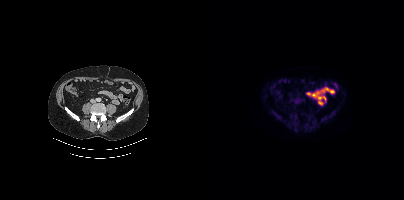
Coordinates are pixels of the whole 404×200 image, on the PET (right) panel. (showing 5 of 7 foci) PSMA-avid tumor lesion bounding boxes (x0, y0)-(x1, y1): (320, 115)-(328, 122) | (296, 102)-(300, 104). Small PSMA-avid foci (2 to 4 PET voxels across) near (center x, center y): (333, 111) | (272, 110) | (301, 113).